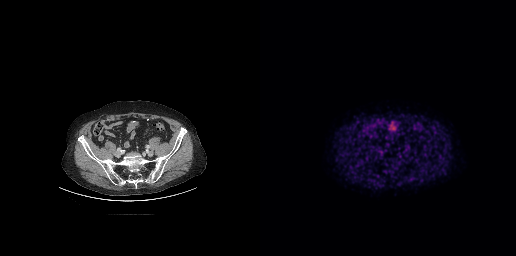
Findings: No tumor lesions annotated on this slice.
- Paired axial CT (left) and PSMA PET (right), 18F-PSMA tracer
- slice 77 of 263
- PET matrix 256×256, 2.7 mm in-plane voxel size